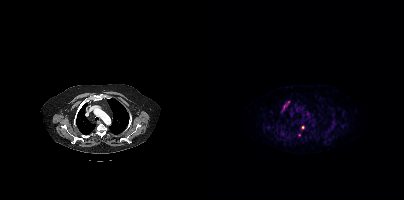
Coordinates are pixels of the whole 404×200 image, on the PET (right) panel. PSMA-avid tumor lesion bounding boxes (x1, y1, x2, y2): x1=281 y1=101 x2=289 y2=112; x1=301 y1=125 x2=304 y2=129. Small PSMA-avid focus (2 to 4 PET voxels across) near (center x, center y): (299, 135).
modality: PSMA PET/CT | tracer: 68Ga | view: axial